Paired axial CT (left) and PSMA PET (right), 18F tracer. Slice 99 of 429.
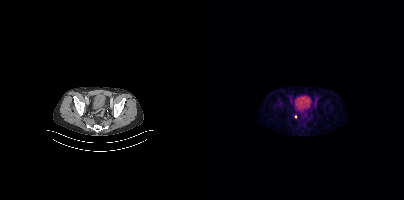
Coordinates are pixels of the whole 404×200 image, on the PET (right) panel. Small PSMA-avid focus (2 to 4 PET voxels across) near (center x, center y): (295, 116).